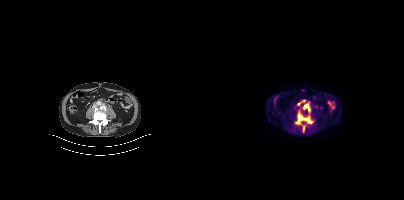
Two-panel axial: CT | PSMA PET, 18F tracer. Coordinates are pixels of the whole 404×200 image, on the PET (right) panel. (showing 4 of 5 foci) PSMA-avid tumor lesion bounding boxes (x0,y0,x1,y1): [296,113,312,123], [304,104,309,111], [303,126,304,131]. Small PSMA-avid focus (2 to 4 PET voxels across) near (center x, center y): (298, 103).